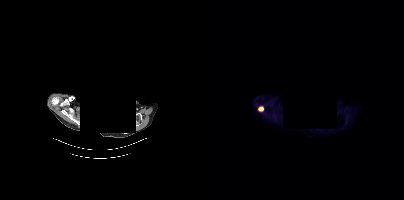
{"image_size":[404,200],"boxes_on":"pet_panel","coord_format":"x0,y0,x1,y1","lesion_bboxes":[[258,106,263,111]],"de-identification":"rectangular block over head set to black","modality":"PSMA PET/CT","view":"axial","tracer":"18F"}